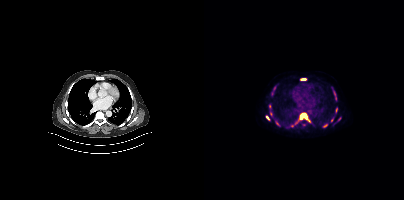
{"modality":"PSMA PET/CT","view":"axial","tracer":"18F-PSMA","image_size":[404,200],"boxes_on":"pet_panel","coord_format":"x0,y0,x1,y1","partial":true,"lesion_bboxes":[[298,113,307,120],[301,78,306,80],[275,121,279,125]],"small_foci_centers":[[267,117],[274,87],[272,93],[334,93],[269,107],[271,114],[325,125]]}